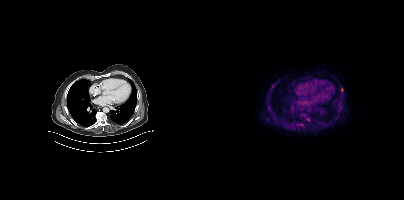
{"image_size":[404,200],"boxes_on":"pet_panel","coord_format":"x0,y0,x1,y1","partial":true,"lesion_bboxes":[],"small_foci_centers":[[308,119],[272,86],[341,89],[301,124]],"modality":"PSMA PET/CT","view":"axial","tracer":"18F"}